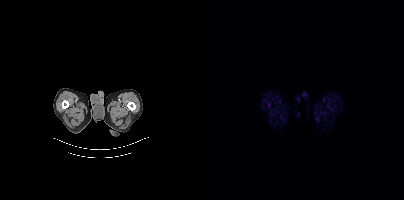
{"modality":"PSMA PET/CT","view":"axial","tracer":"18F","image_size":[404,200],"boxes_on":"pet_panel","coord_format":"x0,y0,x1,y1","psma_avid_lesions":false}